Two-panel axial: CT | PSMA PET, [18F]PSMA-1007 tracer. Slice position z = -324 mm. PET matrix 200×200, 4.1 mm in-plane voxel size.
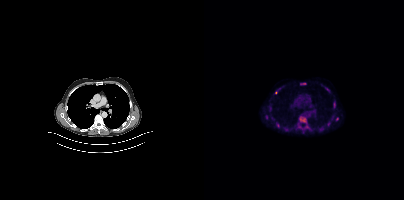
Coordinates are pixels of the whole 404×200 image, on the PET (right) panel. PSMA-avid tumor lesion bounding boxes (x1, y1, x2, y2): x1=300 y1=82 x2=306 y2=85; x1=333 y1=102 x2=335 y2=108. Small PSMA-avid foci (2 to 4 PET voxels across) near (center x, center y): (276, 92); (337, 118); (328, 123); (332, 117).